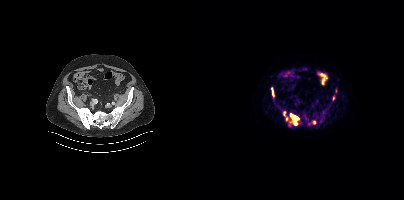
{"modality":"PSMA PET/CT","view":"axial","tracer":"[18F]PSMA-1007","image_size":[404,200],"boxes_on":"pet_panel","coord_format":"x0,y0,x1,y1","lesion_bboxes":[[283,111,299,126],[313,118,322,124],[271,88,274,95]],"small_foci_centers":[[335,90],[333,98]]}